Technique: Two-panel axial: CT | PSMA PET, 18F-PSMA tracer. PET matrix 200×200, 4.1 mm in-plane voxel size.
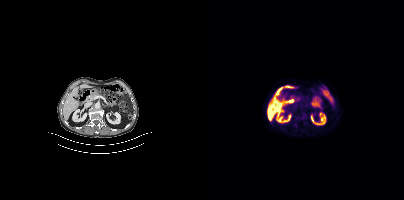
Findings: Only PSMA-avid lesion pieces thinner than 2 PET voxels on this slice (not listed).